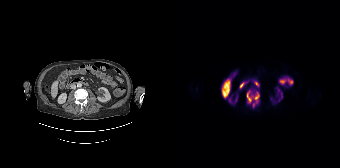
Coordinates are pixels of the whole 340×168 image, on the PET (right) panel. PSMA-avid tumor lesion bounding box (x0, y0)-(x1, y1): (246, 90)-(259, 103). Small PSMA-avid focus (2 to 4 PET voxels across) near (center x, center y): (253, 104).
modality: PSMA PET/CT | tracer: [18F]PSMA-1007 | view: axial